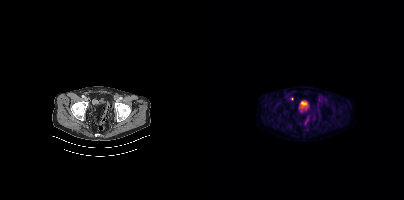
{"image_size":[404,200],"boxes_on":"pet_panel","coord_format":"x0,y0,x1,y1","lesion_bboxes":[],"small_foci_centers":[[292,98]],"modality":"PSMA PET/CT","view":"axial","tracer":"18F"}